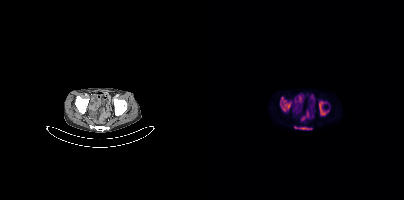
Coordinates are pixels of the whole 404×200 image, on the PET (right) panel. PSMA-avid tumor lesion bounding boxes (x0, y0)-(x1, y1): (280, 97)-(290, 111) | (319, 101)-(328, 115) | (294, 126)-(312, 129).
modality: PSMA PET/CT | tracer: [18F]PSMA-1007 | view: axial